Technique: Two-panel axial: CT | PSMA PET, [18F]PSMA-1007 tracer. PET matrix 200×200, 4.1 mm in-plane voxel size.
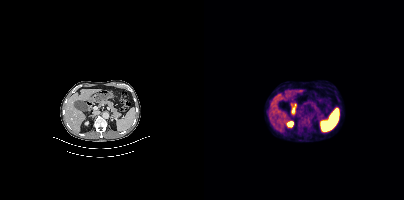
Findings: Coordinates are pixels of the whole 404×200 image, on the PET (right) panel. PSMA-avid tumor lesion bounding box (x0, y0)-(x1, y1): (302, 117)-(310, 126).